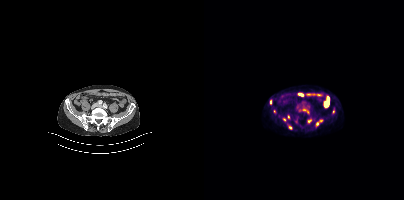
modality: PSMA PET/CT | tracer: [18F]PSMA-1007 | view: axial | PET matrix: 200×200
Coordinates are pixels of the whole 404×200 image, on the PET (right) panel. (showing 9 of 11 foci) Small PSMA-avid foci (2 to 4 PET voxels across) near (center x, center y): (309, 121), (317, 123), (333, 111), (288, 116), (270, 102), (304, 109), (321, 120), (290, 127), (284, 119).